Technique: Two-panel axial: CT | PSMA PET, [18F]PSMA-1007 tracer. slice position z = -1502 mm. PET matrix 200×200, 4.1 mm in-plane voxel size.
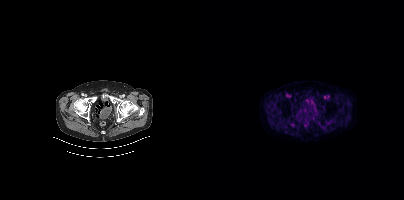
Findings: No tumor lesions annotated on this slice.